Paired axial CT (left) and PSMA PET (right), 18F-PSMA tracer. PET matrix 200×200, 4.1 mm in-plane voxel size. De-identified by setting a rectangular region to black.
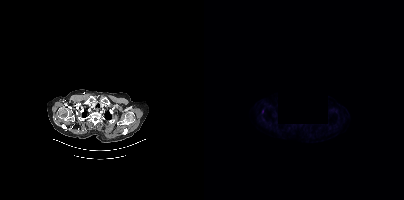
Coordinates are pixels of the whole 404×200 image, on the PET (right) panel. PSMA-avid tumor lesion bounding box (x0,y0,x1,y1): [262,109,263,113].